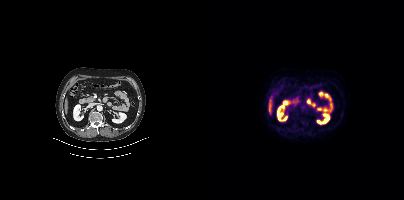
Negative for PSMA-avid disease on this slice. Paired axial CT (left) and PSMA PET (right), 18F tracer. Slice 211 of 452.